Left: CT. Right: PSMA PET, same axial level, [18F]PSMA-1007 tracer.
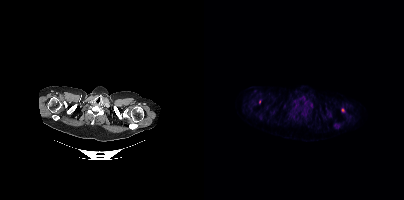
Coordinates are pixels of the whole 404×200 image, on the PET (right) panel. Small PSMA-avid foci (2 to 4 PET voxels across) near (center x, center y): (342, 110) / (259, 101).